de-identification: facial region redacted | modality: PSMA PET/CT | tracer: [18F]PSMA-1007 | view: axial
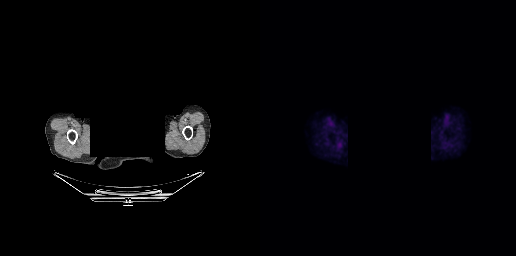
No tumor lesions annotated on this slice.